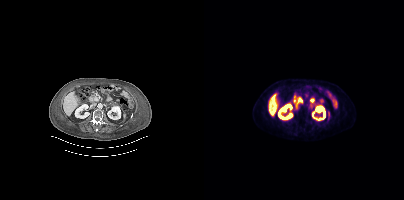
Findings: Negative for PSMA-avid disease on this slice.
Technique: Paired axial CT (left) and PSMA PET (right), 18F-PSMA tracer. acquired on Siemens Biograph mCT Flow 20. slice 151 of 344.